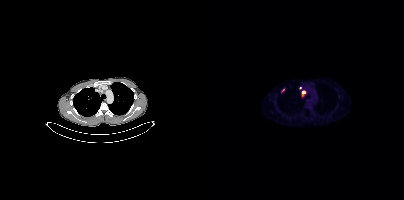
Coordinates are pixels of the whole 404×200 image, on the PET (right) panel. (showing 3 of 4 foci) Small PSMA-avid foci (2 to 4 PET voxels across) near (center x, center y): (303, 92), (283, 89), (302, 95).